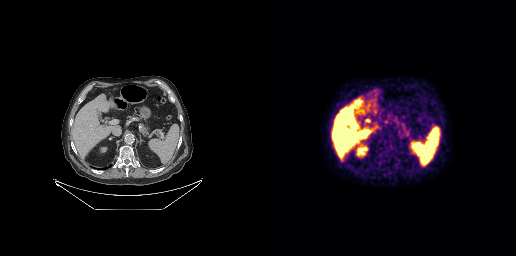
No PSMA-avid tumor lesions on this slice.